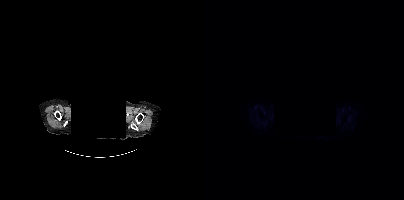
{"modality":"PSMA PET/CT","view":"axial","tracer":"[18F]PSMA-1007","image_size":[404,200],"boxes_on":"pet_panel","coord_format":"x0,y0,x1,y1","psma_avid_lesions":false,"redaction":"head region blanked (face removed)"}